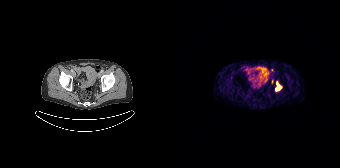
Coordinates are pixels of the whole 340×168 image, on the PET (right) panel. PSMA-avid tumor lesion bounding box (x0,y0,x1,y1): [276,83,280,90]. Small PSMA-avid focus (2 to 4 PET voxels across) near (center x, center y): (272, 81). Paired axial CT (left) and PSMA PET (right), 68Ga tracer. PET matrix 168×168, 4.1 mm in-plane voxel size.